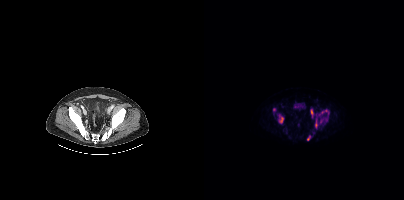
Coordinates are pixels of the whole 404×200 image, on the PET (right) panel. PSMA-avid tumor lesion bounding boxes (x0,y0,x1,y1): [319,109,329,115]; [279,117,283,123]; [315,118,317,127]; [307,135,310,140]. Small PSMA-avid foci (2 to 4 PET voxels across) near (center x, center y): (321, 121); (273, 109); (326, 119).
modality: PSMA PET/CT | tracer: 18F | view: axial